Paired axial CT (left) and PSMA PET (right), 18F tracer. Acquired on Siemens Biograph mCT Flow 20.
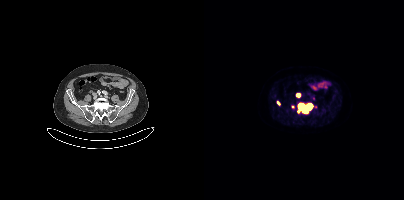
Coordinates are pixels of the whole 404×200 image, on the PET (right) panel. PSMA-avid tumor lesion bounding boxes:
| # | x0 | y0 | x1 | y1 |
|---|---|---|---|---|
| 1 | 298 | 103 | 312 | 112 |
| 2 | 296 | 93 | 300 | 96 |
Small PSMA-avid foci (2 to 4 PET voxels across) near (center x, center y): (278, 102); (293, 107).